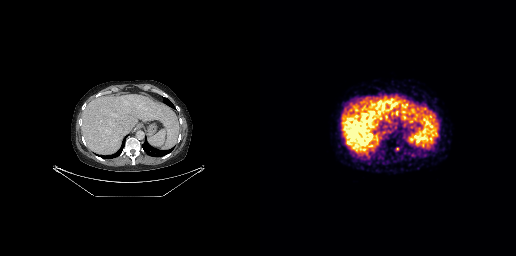
Coordinates are pixels of the whole 516×256 image, on the PET (right) panel. Small PSMA-avid focus (2 to 4 PET voxels across) near (center x, center y): (397, 148).